Paired axial CT (left) and PSMA PET (right), [18F]PSMA-1007 tracer.
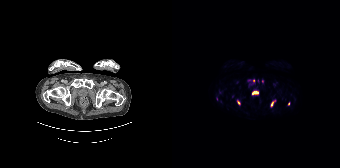
Coordinates are pixels of the whole 340×168 image, on the PET (right) panel. PSMA-avid tumor lesion bounding boxes (partial; 2 more foci not listed):
| # | x0 | y0 | x1 | y1 |
|---|---|---|---|---|
| 1 | 270 | 100 | 275 | 106 |
| 2 | 237 | 100 | 240 | 104 |
Small PSMA-avid foci (2 to 4 PET voxels across) near (center x, center y): (253, 80); (288, 103).